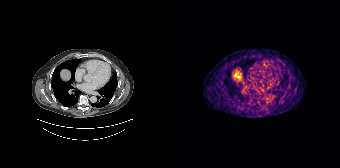
Findings: Coordinates are pixels of the whole 340×168 image, on the PET (right) panel. Small PSMA-avid focus (2 to 4 PET voxels across) near (center x, center y): (245, 87).
- Left: CT. Right: PSMA PET, same axial level, 68Ga tracer
- slice position z = -512 mm
- PET matrix 168×168, 4.1 mm in-plane voxel size